Technique: Paired axial CT (left) and PSMA PET (right), [18F]PSMA-1007 tracer. acquired on Siemens Biograph mCT Flow 20. slice 224 of 354.
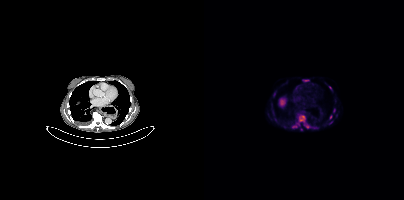
Findings: Coordinates are pixels of the whole 404×200 image, on the PET (right) panel. (showing 11 of 12 foci) PSMA-avid tumor lesion bounding boxes (x0,y0,x1,y1): [299,115,305,122]; [304,124,309,128]; [313,126,318,129]; [273,92,275,96]; [292,126,296,127]; [304,80,308,81]. Small PSMA-avid foci (2 to 4 PET voxels across) near (center x, center y): (331, 116); (330, 87); (334, 110); (298, 124); (330, 122).